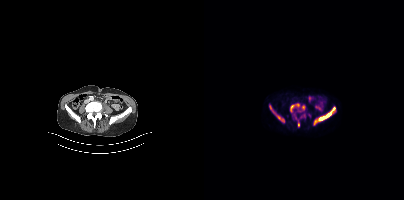
Coordinates are pixels of the whole 404×200 image, on the PET (right) panel. (showing 6 of 7 foci) PSMA-avid tumor lesion bounding boxes (x0,y0,x1,y1): [313,106,336,125], [290,103,299,112], [277,115,284,122], [302,105,305,109], [298,122,299,126]. Small PSMA-avid focus (2 to 4 PET voxels across) near (center x, center y): (270, 107).